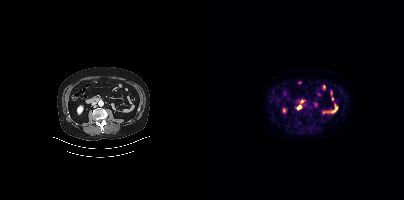
Coordinates are pixels of the whole 404×200 image, on the PET (right) panel. (showing 1 of 2 foci) PSMA-avid tumor lesion bounding box (x1, y1, x2, y2): x1=298 y1=105 x2=301 y2=109.
modality: PSMA PET/CT | tracer: [18F]PSMA-1007 | view: axial